Two-panel axial: CT | PSMA PET, 68Ga tracer.
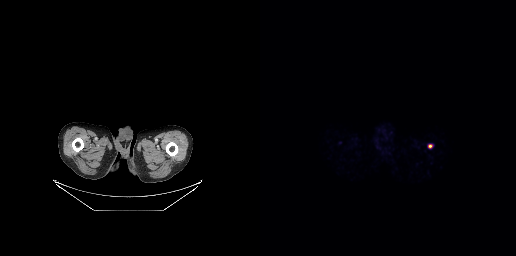
Only PSMA-avid lesion pieces thinner than 2 PET voxels on this slice (not listed).